- face de-identified by blanking a block of the head
- Paired axial CT (left) and PSMA PET (right), [18F]PSMA-1007 tracer
- acquired on Siemens Biograph mCT Flow 20
- PET matrix 200×200, 4.1 mm in-plane voxel size
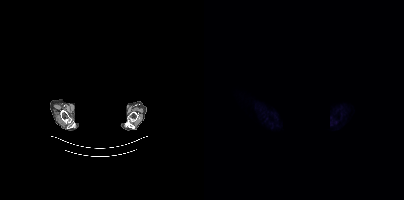
Findings: No tumor lesions annotated on this slice.